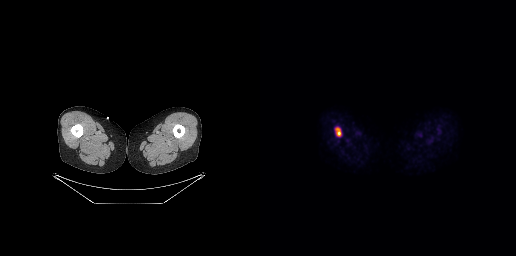
Coordinates are pixels of the whole 516×256 image, on the PET (right) panel. PSMA-avid tumor lesion bounding box (x1, y1, x2, y2): x1=336 y1=128 x2=340 y2=136.